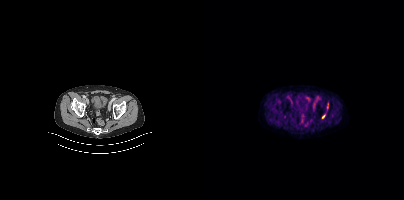
Technique: Paired axial CT (left) and PSMA PET (right), 18F-PSMA tracer. slice position z = -819 mm.
Findings: Coordinates are pixels of the whole 404×200 image, on the PET (right) panel. PSMA-avid tumor lesion bounding box (x1, y1, x2, y2): x1=327 y1=103 x2=328 y2=108. Small PSMA-avid focus (2 to 4 PET voxels across) near (center x, center y): (323, 116).